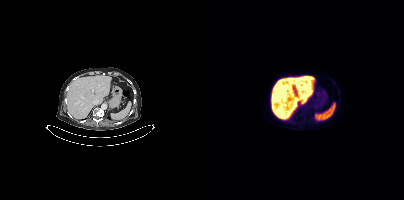
{"modality":"PSMA PET/CT","view":"axial","tracer":"[18F]PSMA-1007","image_size":[404,200],"boxes_on":"pet_panel","coord_format":"x0,y0,x1,y1","psma_avid_lesions":false}